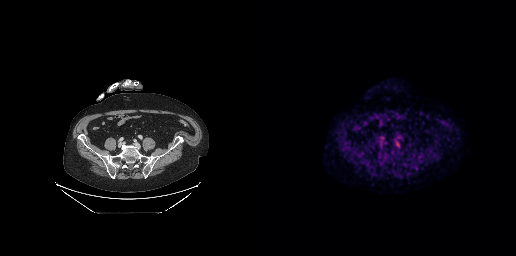
Left: CT. Right: PSMA PET, same axial level, [18F]PSMA-1007 tracer. Slice position z = -588 mm.
Coordinates are pixels of the whole 516×256 image, on the PET (right) panel. PSMA-avid tumor lesion bounding boxes:
| # | x0 | y0 | x1 | y1 |
|---|---|---|---|---|
| 1 | 397 | 142 | 399 | 146 |